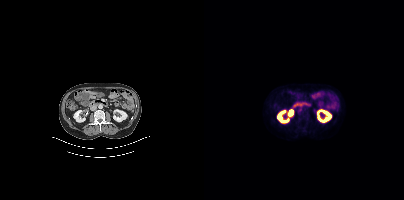
Technique: Paired axial CT (left) and PSMA PET (right), 18F tracer. acquired on Siemens Biograph mCT Flow 20. PET matrix 200×200, 4.1 mm in-plane voxel size.
Findings: No PSMA-avid tumor lesions on this slice.